de-identification: rectangular block over head set to black | modality: PSMA PET/CT | tracer: 18F-PSMA | view: axial | PET matrix: 200×200
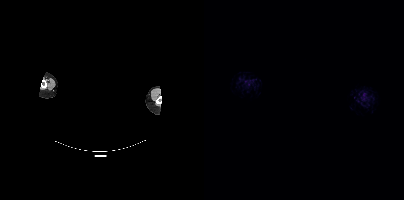
No tumor lesions annotated on this slice.